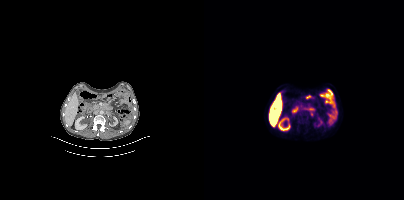
Coordinates are pixels of the whole 404×200 image, on the PET (right) panel. PSMA-avid tumor lesion bounding box (x0,y0,x1,y1): [309,109,313,115].
modality: PSMA PET/CT | tracer: 18F | view: axial